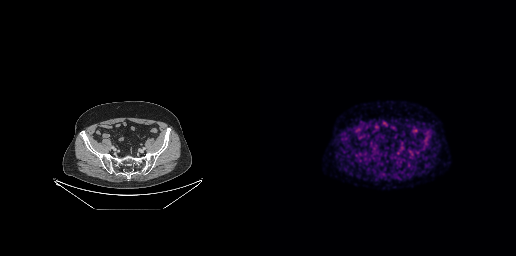
Two-panel axial: CT | PSMA PET, 18F-PSMA tracer. Acquired on GE Discovery 690. PET matrix 256×256, 2.7 mm in-plane voxel size. No tumor lesions annotated on this slice.